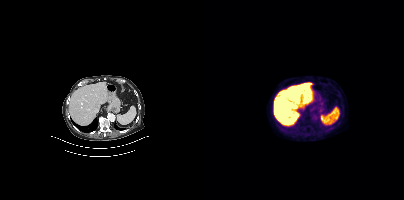
Paired axial CT (left) and PSMA PET (right), 18F-PSMA tracer. Acquired on Siemens Biograph mCT Flow 20. No tumor lesions annotated on this slice.